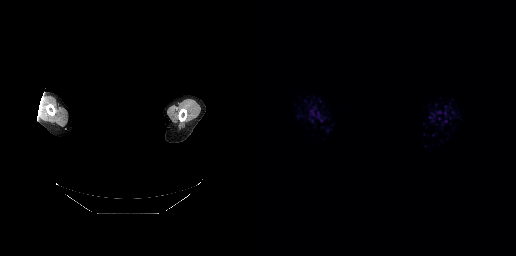
de-identification: head region blacked out before release | modality: PSMA PET/CT | tracer: [18F]PSMA-1007 | view: axial | PET matrix: 256×256
No PSMA-avid tumor lesions on this slice.